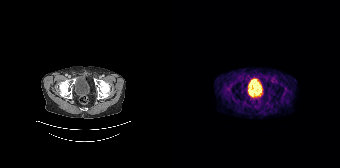
No PSMA-avid tumor lesions on this slice.